- Two-panel axial: CT | PSMA PET, 18F tracer
- slice 329 of 427
- PET matrix 200×200, 4.1 mm in-plane voxel size
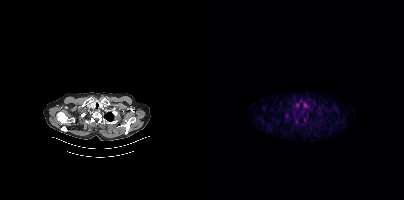
Findings: Only PSMA-avid lesion pieces thinner than 2 PET voxels on this slice (not listed).